modality: PSMA PET/CT | tracer: [68Ga]Ga-PSMA-11 | view: axial | PET matrix: 200×200
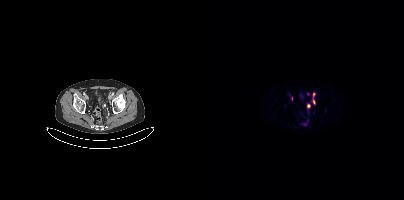
Coordinates are pixels of the whole 404×200 image, on the PET (right) panel. (showing 5 of 6 foci) PSMA-avid tumor lesion bounding box (x0,y0,x1,y1): [313,99,315,103]. Small PSMA-avid foci (2 to 4 PET voxels across) near (center x, center y): (308, 94) (313, 94) (309, 106) (304, 124).